modality: PSMA PET/CT | tracer: 18F-PSMA | view: axial | PET matrix: 200×200
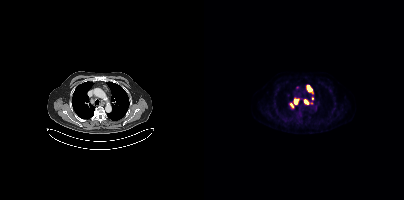
Coordinates are pixels of the whole 404×200 image, on the PET (right) panel. PSMA-avid tumor lesion bounding boxes (x0, y0)-(x1, y1): (294, 99)-(297, 103) / (304, 100)-(308, 103).